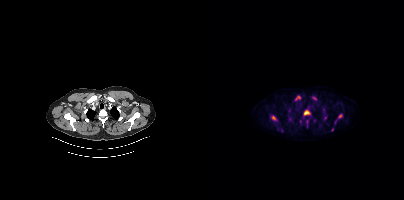
Paired axial CT (left) and PSMA PET (right), 18F tracer. Acquired on Siemens Biograph mCT Flow 20. Slice 309 of 395. PET matrix 200×200, 4.1 mm in-plane voxel size. Coordinates are pixels of the whole 404×200 image, on the PET (right) panel. PSMA-avid tumor lesion bounding boxes (x1, y1, x2, y2): x1=303 y1=110 x2=310 y2=115 | x1=294 y1=96 x2=300 y2=100 | x1=271 y1=116 x2=276 y2=120 | x1=306 y1=120 x2=308 y2=127 | x1=338 y1=114 x2=342 y2=118 | x1=312 y1=97 x2=316 y2=99. Small PSMA-avid foci (2 to 4 PET voxels across) near (center x, center y): (325, 118) | (282, 130) | (332, 129) | (300, 121).